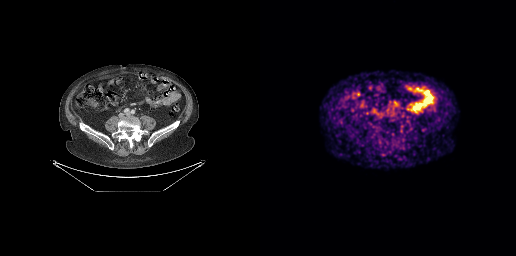
This slice has no annotated PSMA-avid lesion.